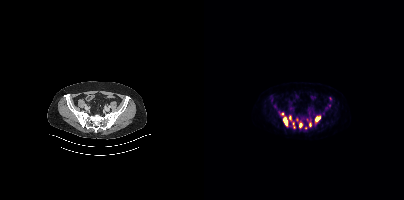
Coordinates are pixels of the whole 404×200 image, on the PET (right) panel. (showing 8 of 10 foci) PSMA-avid tumor lesion bounding boxes (x0, y0)-(x1, y1): (283, 117)-(287, 126) | (315, 116)-(320, 121) | (299, 123)-(302, 127). Small PSMA-avid foci (2 to 4 PET voxels across) near (center x, center y): (290, 117) | (310, 124) | (282, 113) | (293, 123) | (305, 127).
modality: PSMA PET/CT | tracer: 18F-PSMA | view: axial